- Left: CT. Right: PSMA PET, same axial level, [18F]PSMA-1007 tracer
- acquired on Siemens Biograph mCT Flow 20
- PET matrix 200×200, 4.1 mm in-plane voxel size
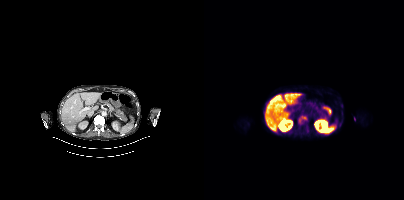
Findings: Coordinates are pixels of the whole 404×200 image, on the PET (right) panel. PSMA-avid tumor lesion bounding box (x0,y0,x1,y1): [298,115,307,123]. Small PSMA-avid focus (2 to 4 PET voxels across) near (center x, center y): (341, 105).